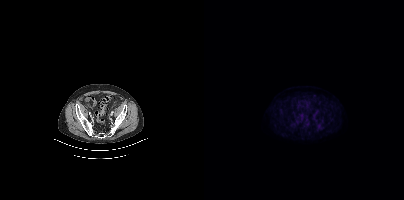
Only PSMA-avid lesion pieces thinner than 2 PET voxels on this slice (not listed). Two-panel axial: CT | PSMA PET, 18F tracer. Slice 93 of 383.